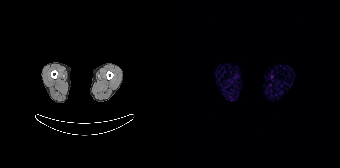
Negative for PSMA-avid disease on this slice. Left: CT. Right: PSMA PET, same axial level, 68Ga-PSMA tracer. Acquired on Siemens Biograph 64-4R TruePoint. Slice 5 of 195. PET matrix 168×168, 4.1 mm in-plane voxel size.